- Paired axial CT (left) and PSMA PET (right), [18F]PSMA-1007 tracer
- slice 261 of 448
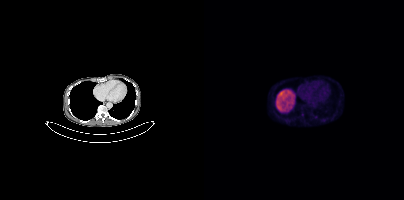
Findings: Coordinates are pixels of the whole 404×200 image, on the PET (right) panel. PSMA-avid tumor lesion bounding box (x0,y0,x1,y1): [321,118,325,121]. Small PSMA-avid foci (2 to 4 PET voxels across) near (center x, center y): (302, 114); (316, 117).